Paired axial CT (left) and PSMA PET (right), 18F tracer. PET matrix 256×256, 2.7 mm in-plane voxel size.
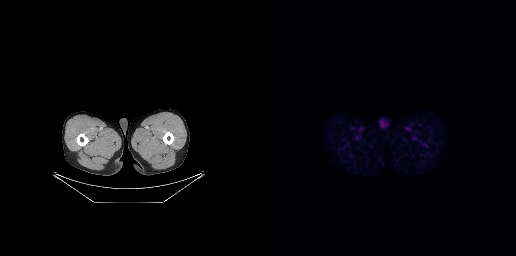
No tumor lesions annotated on this slice.